Two-panel axial: CT | PSMA PET, 18F tracer. Slice position z = -922 mm.
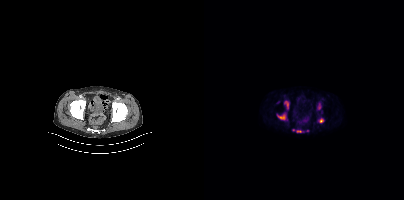
Coordinates are pixels of the whole 404×200 image, on the PET (right) panel. PSMA-avid tumor lesion bounding boxes (partial; 1 more focus not listed):
| # | x0 | y0 | x1 | y1 |
|---|---|---|---|---|
| 1 | 277 | 114 | 285 | 119 |
| 2 | 284 | 101 | 288 | 108 |
| 3 | 297 | 130 | 301 | 132 |
Small PSMA-avid foci (2 to 4 PET voxels across) near (center x, center y): (321, 120); (319, 107).